redaction: privacy mask over head | modality: PSMA PET/CT | tracer: 18F-PSMA | view: axial
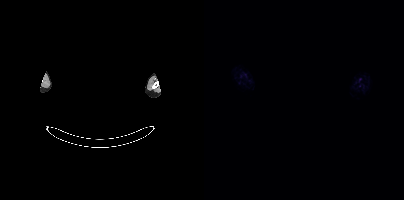
This slice has no annotated PSMA-avid lesion.